Left: CT. Right: PSMA PET, same axial level, [18F]PSMA-1007 tracer.
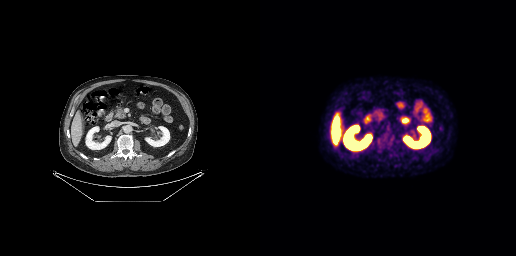
No tumor lesions annotated on this slice.